Paired axial CT (left) and PSMA PET (right), 18F tracer. Slice position z = -674 mm. PET matrix 200×200, 4.1 mm in-plane voxel size.
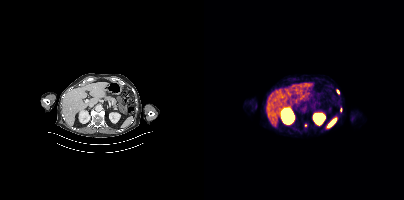
Coordinates are pixels of the whole 404×200 image, on the PET (right) panel. (showing 1 of 3 foci) Small PSMA-avid focus (2 to 4 PET voxels across) near (center x, center y): (338, 91).